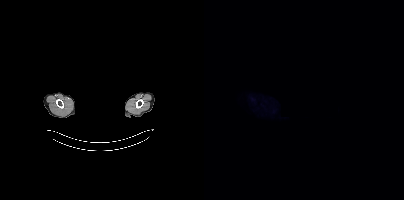
- the face region was removed for patient privacy by blanking a rectangle over the head
- Left: CT. Right: PSMA PET, same axial level, [18F]PSMA-1007 tracer
- slice position z = -871 mm
- PET matrix 200×200, 4.1 mm in-plane voxel size
Findings: Negative for PSMA-avid disease on this slice.